Two-panel axial: CT | PSMA PET, 68Ga-PSMA tracer. Slice 204 of 263.
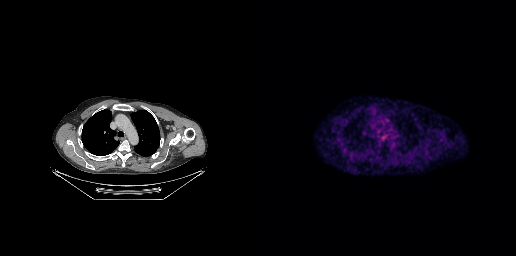
No PSMA-avid tumor lesions on this slice.